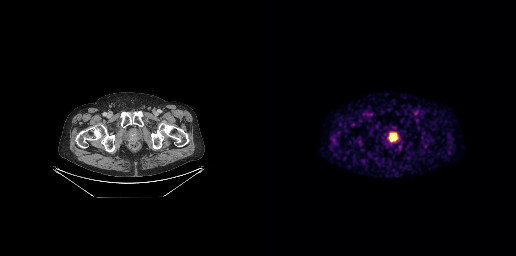
Technique: Two-panel axial: CT | PSMA PET, 68Ga-PSMA tracer. slice 51 of 263.
Findings: Coordinates are pixels of the whole 516×256 image, on the PET (right) panel. PSMA-avid tumor lesion bounding box (x0, y0)-(x1, y1): (389, 133)-(397, 141).